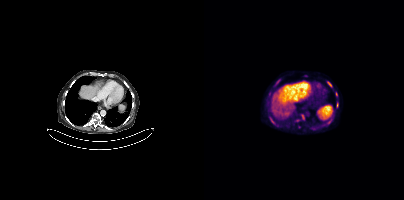
Coordinates are pixels of the whole 404×200 image, on the PET (right) panel. PSMA-avid tumor lesion bounding boxes (partial; 2 more foci not listed):
| # | x0 | y0 | x1 | y1 |
|---|---|---|---|---|
| 1 | 301 | 114 | 304 | 120 |
| 2 | 270 | 120 | 275 | 124 |
| 3 | 328 | 82 | 331 | 86 |
| 4 | 337 | 103 | 338 | 107 |
Small PSMA-avid foci (2 to 4 PET voxels across) near (center x, center y): (331, 107); (336, 94); (277, 125).
Paired axial CT (left) and PSMA PET (right), 18F-PSMA tracer. Acquired on Siemens Biograph mCT Flow 20. PET matrix 200×200, 4.1 mm in-plane voxel size.